- Two-panel axial: CT | PSMA PET, [18F]PSMA-1007 tracer
- PET matrix 256×256, 2.7 mm in-plane voxel size
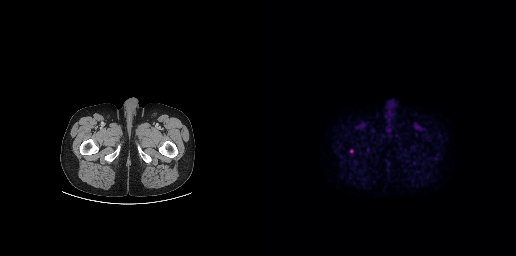
Findings: Coordinates are pixels of the whole 516×256 image, on the PET (right) panel. Small PSMA-avid focus (2 to 4 PET voxels across) near (center x, center y): (351, 150).